De-identified by setting a box covering the face to black before release. Paired axial CT (left) and PSMA PET (right), 18F tracer. PET matrix 200×200, 4.1 mm in-plane voxel size.
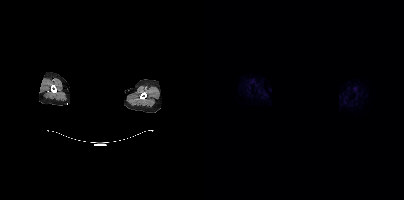
Negative for PSMA-avid disease on this slice.